Technique: Two-panel axial: CT | PSMA PET, 18F-PSMA tracer. PET matrix 200×200, 4.1 mm in-plane voxel size.
Note: A rectangular block over the head has been blanked out for de-identification.
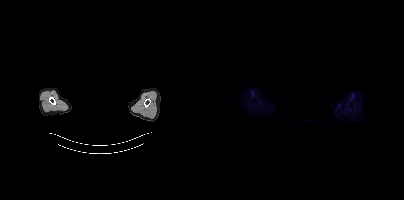
Findings: Negative for PSMA-avid disease on this slice.